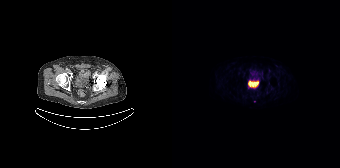
Only PSMA-avid lesion pieces thinner than 2 PET voxels on this slice (not listed).